Two-panel axial: CT | PSMA PET, 18F-PSMA tracer. Acquired on Siemens Biograph mCT Flow 20. PET matrix 200×200, 4.1 mm in-plane voxel size.
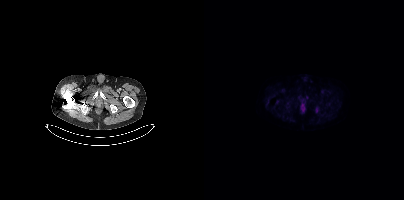
This slice has no annotated PSMA-avid lesion.